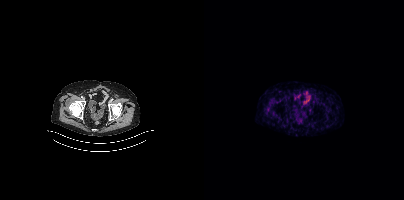
modality: PSMA PET/CT | tracer: 68Ga | view: axial
No PSMA-avid tumor lesions on this slice.